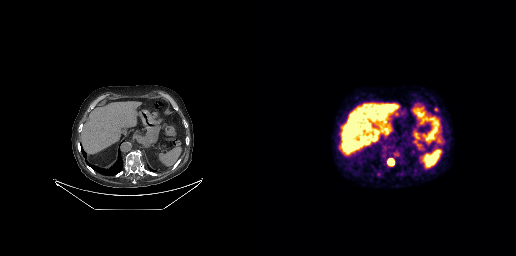
Coordinates are pixels of the whole 516×256 image, on the PET (right) panel. PSMA-avid tumor lesion bounding boxes:
| # | x0 | y0 | x1 | y1 |
|---|---|---|---|---|
| 1 | 387 | 158 | 394 | 166 |
Left: CT. Right: PSMA PET, same axial level, 18F tracer. Slice position z = -340 mm. PET matrix 256×256, 2.7 mm in-plane voxel size.